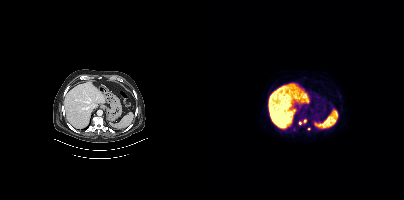
modality: PSMA PET/CT | tracer: 18F | view: axial | PET matrix: 200×200
Coordinates are pixels of the whole 404×200 image, on the PET (right) panel. Small PSMA-avid foci (2 to 4 PET voxels across) near (center x, center y): (305, 120); (308, 129); (300, 123); (294, 130).